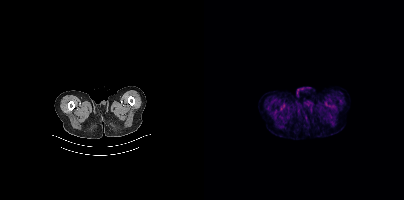
No PSMA-avid tumor lesions on this slice.